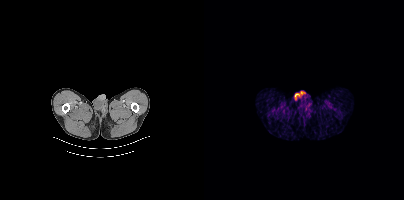
Two-panel axial: CT | PSMA PET, [18F]PSMA-1007 tracer. Acquired on Siemens Biograph mCT Flow 20. Slice position z = -642 mm. Negative for PSMA-avid disease on this slice.